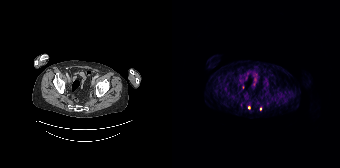
Coordinates are pixels of the whole 340×168 image, on the PET (right) panel. Small PSMA-avid foci (2 to 4 PET voxels across) near (center x, center y): (249, 107) | (260, 109).